- Two-panel axial: CT | PSMA PET, 18F tracer
- slice position z = 218 mm
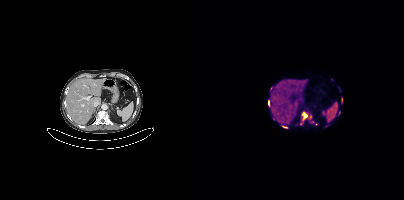
Findings: Coordinates are pixels of the whole 404×200 image, on the PET (right) panel. (showing 9 of 10 foci) PSMA-avid tumor lesion bounding boxes (x0, y0)-(x1, y1): (300, 114)-(307, 125) / (282, 125)-(287, 128) / (268, 101)-(269, 105). Small PSMA-avid foci (2 to 4 PET voxels across) near (center x, center y): (326, 126) / (271, 88) / (341, 101) / (310, 117) / (312, 121) / (273, 118).